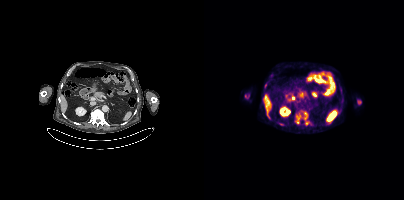
Technique: Paired axial CT (left) and PSMA PET (right), [18F]PSMA-1007 tracer. slice 221 of 401. PET matrix 200×200, 4.1 mm in-plane voxel size.
Findings: Coordinates are pixels of the whole 404×200 image, on the PET (right) panel. (showing 6 of 8 foci) Small PSMA-avid foci (2 to 4 PET voxels across) near (center x, center y): (282, 124); (305, 113); (297, 122); (306, 123); (298, 118); (305, 117).